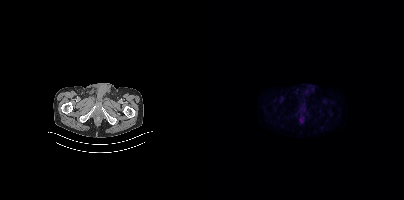
Paired axial CT (left) and PSMA PET (right), 18F-PSMA tracer. Slice position z = -1648 mm. PET matrix 200×200, 4.1 mm in-plane voxel size. No PSMA-avid tumor lesions on this slice.